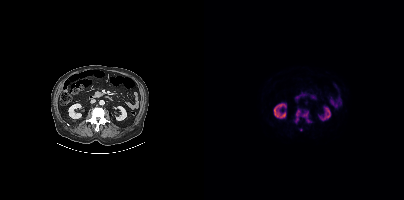
Coordinates are pixels of the whole 404×200 image, on the PET (right) panel. PSMA-avid tumor lesion bounding boxes:
| # | x0 | y0 | x1 | y1 |
|---|---|---|---|---|
| 1 | 295 | 109 | 311 | 123 |
Small PSMA-avid focus (2 to 4 PET voxels across) near (center x, center y): (301, 129).
Left: CT. Right: PSMA PET, same axial level, 18F tracer. Acquired on Siemens Biograph mCT Flow 20.